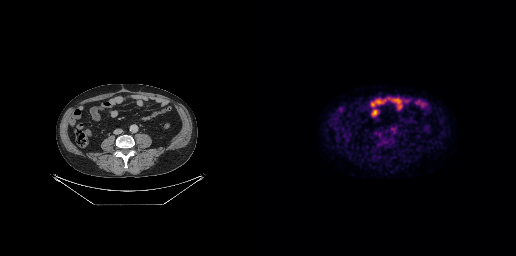
Findings: This slice has no annotated PSMA-avid lesion.
Technique: Two-panel axial: CT | PSMA PET, [18F]PSMA-1007 tracer.